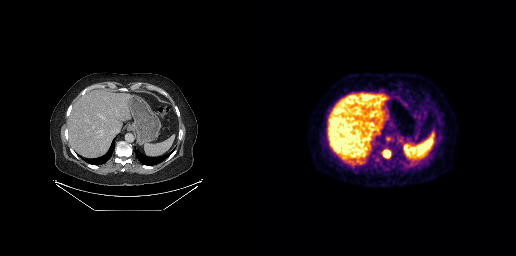
Coordinates are pixels of the whole 516×256 image, on the PET (right) panel. Small PSMA-avid focus (2 to 4 PET voxels across) near (center x, center y): (386, 153).
modality: PSMA PET/CT | tracer: [18F]PSMA-1007 | view: axial